Two-panel axial: CT | PSMA PET, 18F-PSMA tracer. Slice position z = -1267 mm. PET matrix 200×200, 4.1 mm in-plane voxel size.
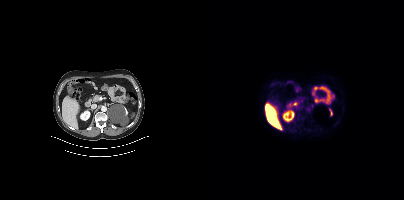
Negative for PSMA-avid disease on this slice.